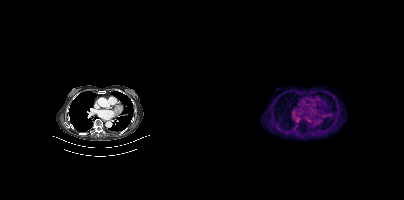
This slice has no annotated PSMA-avid lesion. Paired axial CT (left) and PSMA PET (right), 68Ga tracer. PET matrix 200×200, 4.1 mm in-plane voxel size.